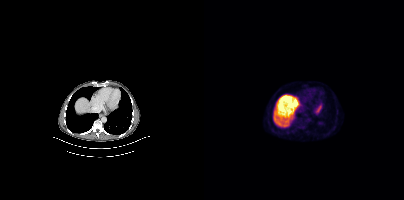
Negative for PSMA-avid disease on this slice.